Left: CT. Right: PSMA PET, same axial level, [18F]PSMA-1007 tracer.
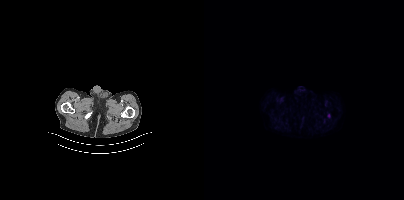
Coordinates are pixels of the whole 404×200 image, on the PET (right) panel. Small PSMA-avid focus (2 to 4 PET voxels across) near (center x, center y): (329, 115).